Two-panel axial: CT | PSMA PET, 18F-PSMA tracer. Acquired on Siemens Biograph mCT Flow 20. PET matrix 200×200, 4.1 mm in-plane voxel size.
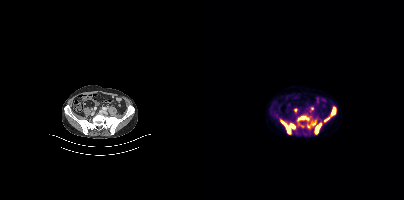
Coordinates are pixels of the whole 404×200 image, on the PET (right) panel. (showing 8 of 10 foci) PSMA-avid tumor lesion bounding boxes (x1, y1, x2, y2): x1=281 y1=120 x2=295 y2=134 / x1=315 y1=123 x2=321 y2=134 / x1=298 y1=116 x2=309 y2=120 / x1=331 y1=107 x2=335 y2=115 / x1=324 y1=117 x2=329 y2=121 / x1=312 y1=121 x2=315 y2=125. Small PSMA-avid foci (2 to 4 PET voxels across) near (center x, center y): (295, 110) / (308, 126).